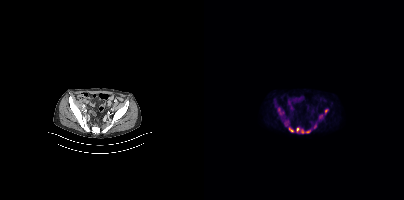
{"modality":"PSMA PET/CT","view":"axial","tracer":"[18F]PSMA-1007","image_size":[404,200],"boxes_on":"pet_panel","coord_format":"x0,y0,x1,y1","lesion_bboxes":[[278,108,282,114],[289,127,293,132],[296,127,299,132],[301,129,303,133],[306,130,310,132]],"small_foci_centers":[[320,116],[326,111]]}